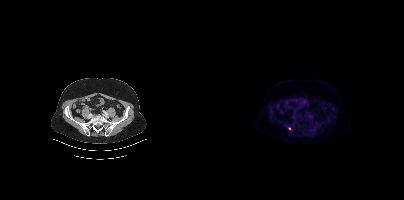
Coordinates are pixels of the whole 404×200 image, on the PET (right) panel. Small PSMA-avid focus (2 to 4 PET voxels across) near (center x, center y): (289, 128).